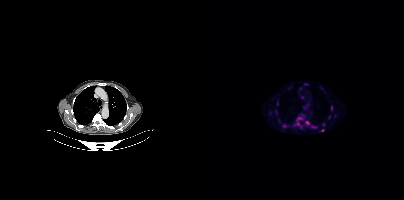
Technique: Two-panel axial: CT | PSMA PET, 18F tracer.
Findings: Coordinates are pixels of the whole 404×200 image, on the PET (right) panel. (showing 12 of 13 foci) PSMA-avid tumor lesion bounding boxes (x1, y1, x2, y2): x1=296 y1=117 x2=303 y2=125; x1=275 y1=110 x2=277 y2=114; x1=331 y1=106 x2=332 y2=110; x1=311 y1=126 x2=316 y2=127. Small PSMA-avid foci (2 to 4 PET voxels across) near (center x, center y): (307, 122); (302, 97); (284, 126); (322, 130); (277, 104); (323, 124); (270, 112); (329, 116).